modality: PSMA PET/CT | tracer: 18F-PSMA | view: axial | PET matrix: 200×200
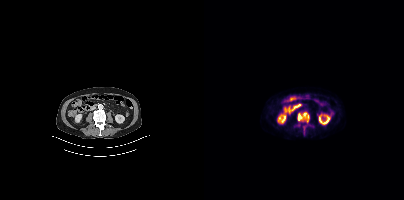
Coordinates are pixels of the whole 404×200 image, on the PET (right) panel. PSMA-avid tumor lesion bounding box (x1, y1, x2, y2): x1=298 y1=112 x2=309 y2=123.